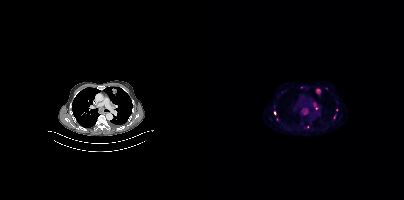
{"modality":"PSMA PET/CT","view":"axial","tracer":"18F","image_size":[404,200],"boxes_on":"pet_panel","coord_format":"x0,y0,x1,y1","partial":true,"lesion_bboxes":[[301,108,308,114],[311,102,318,109],[316,88,320,94]],"small_foci_centers":[[274,113],[277,119],[274,106],[307,126],[301,87],[326,88],[336,109]]}